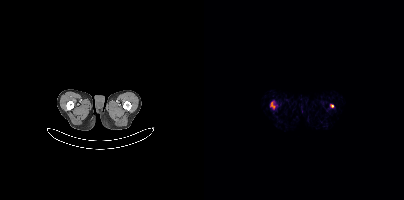
Coordinates are pixels of the whole 404×200 image, on the PET (right) panel. (showing 1 of 3 foci) Small PSMA-avid focus (2 to 4 PET voxels across) near (center x, center y): (332, 106).
modality: PSMA PET/CT | tracer: [68Ga]Ga-PSMA-11 | view: axial | PET matrix: 200×200